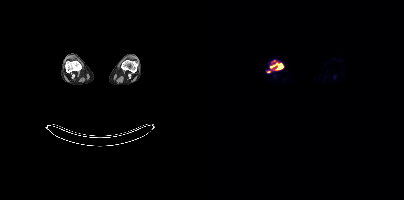
Findings: Coordinates are pixels of the whole 404×200 image, on the PET (right) panel. PSMA-avid tumor lesion bounding box (x1, y1, x2, y2): x1=270 y1=60 x2=283 y2=69. Small PSMA-avid focus (2 to 4 PET voxels across) near (center x, center y): (268, 71).
- Left: CT. Right: PSMA PET, same axial level, 18F tracer
- slice 307 of 963
- PET matrix 200×200, 4.1 mm in-plane voxel size